Two-panel axial: CT | PSMA PET, 18F tracer. Slice 357 of 377. The face region was removed for patient privacy by blanking a rectangle over the head.
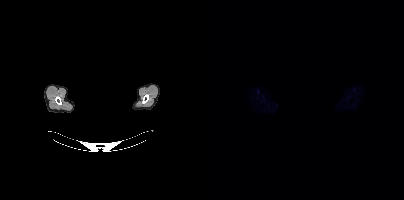
Negative for PSMA-avid disease on this slice.